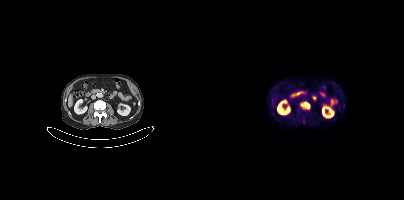
Paired axial CT (left) and PSMA PET (right), [18F]PSMA-1007 tracer. Slice position z = -52 mm. PET matrix 200×200, 4.1 mm in-plane voxel size.
Coordinates are pixels of the whole 404×200 image, on the PET (right) panel. PSMA-avid tumor lesion bounding boxes:
| # | x0 | y0 | x1 | y1 |
|---|---|---|---|---|
| 1 | 300 | 101 | 310 | 109 |